Two-panel axial: CT | PSMA PET, [18F]PSMA-1007 tracer. Acquired on GE Discovery 690. PET matrix 256×256, 2.7 mm in-plane voxel size.
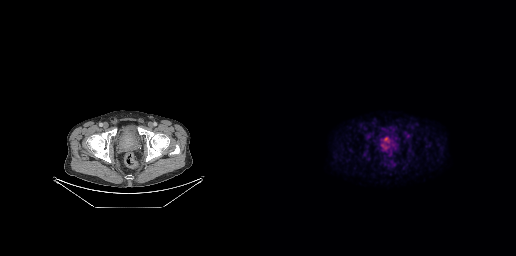
Coordinates are pixels of the whole 516×256 image, on the PET (right) panel. PSMA-avid tumor lesion bounding boxes:
| # | x0 | y0 | x1 | y1 |
|---|---|---|---|---|
| 1 | 380 | 136 | 396 | 149 |